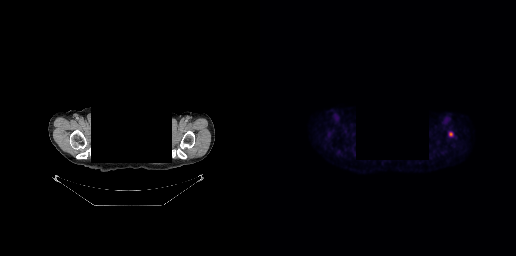
{"modality":"PSMA PET/CT","view":"axial","tracer":"[18F]PSMA-1007","image_size":[516,256],"boxes_on":"pet_panel","coord_format":"x0,y0,x1,y1","lesion_bboxes":[],"small_foci_centers":[[450,134]],"redaction":"face masked with black rectangle"}